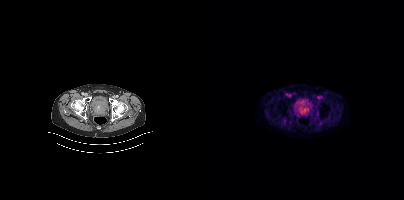
Technique: Left: CT. Right: PSMA PET, same axial level, [18F]PSMA-1007 tracer. slice position z = -782 mm. PET matrix 200×200, 4.1 mm in-plane voxel size.
Findings: Coordinates are pixels of the whole 404×200 image, on the PET (right) panel. PSMA-avid tumor lesion bounding box (x0,y0,x1,y1): [297,104,309,116].